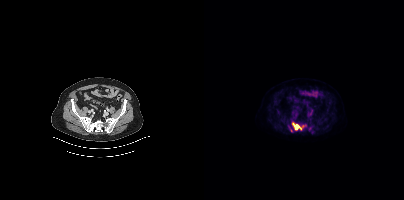
modality: PSMA PET/CT | tracer: [18F]PSMA-1007 | view: axial
Coordinates are pixels of the whole 404×200 image, on the PET (right) panel. (showing 2 of 3 foci) PSMA-avid tumor lesion bounding box (x0,y0,x1,y1): [292,122,305,130]. Small PSMA-avid focus (2 to 4 PET voxels across) near (center x, center y): (309, 128).